Technique: Two-panel axial: CT | PSMA PET, 18F-PSMA tracer. slice position z = -1357 mm. PET matrix 200×200, 4.1 mm in-plane voxel size.
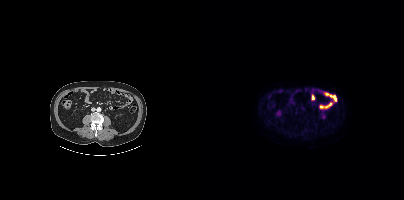
Findings: No PSMA-avid tumor lesions on this slice.